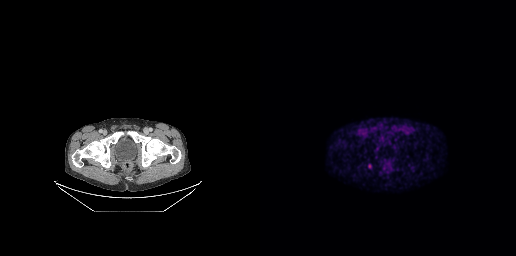
{"modality":"PSMA PET/CT","view":"axial","tracer":"18F-PSMA","image_size":[516,256],"boxes_on":"pet_panel","coord_format":"x0,y0,x1,y1","lesion_bboxes":[[368,164,371,168]]}